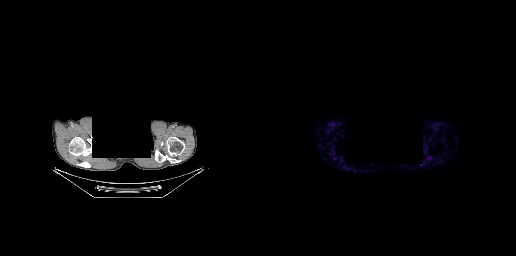
The face region was removed for patient privacy by blanking a rectangle over the head. Paired axial CT (left) and PSMA PET (right), 68Ga tracer. Slice 242 of 263. This slice has no annotated PSMA-avid lesion.